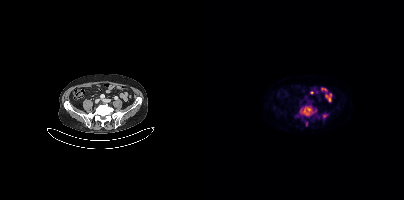
{"modality":"PSMA PET/CT","view":"axial","tracer":"18F-PSMA","image_size":[404,200],"boxes_on":"pet_panel","coord_format":"x0,y0,x1,y1","lesion_bboxes":[[300,106,316,116],[323,114,327,118]],"small_foci_centers":[[306,123]]}